Left: CT. Right: PSMA PET, same axial level, 18F-PSMA tracer. Slice position z = -830 mm. PET matrix 200×200, 4.1 mm in-plane voxel size.
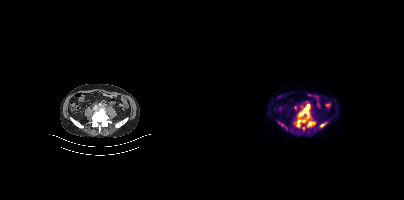
Coordinates are pixels of the whole 404×200 image, on the PET (right) panel. PSMA-avid tumor lesion bounding boxes (partial; 1 more focus not listed):
| # | x0 | y0 | x1 | y1 |
|---|---|---|---|---|
| 1 | 298 | 105 | 309 | 118 |
| 2 | 297 | 120 | 305 | 126 |
| 3 | 308 | 122 | 314 | 126 |
Small PSMA-avid focus (2 to 4 PET voxels across) near (center x, center y): (322, 125).